- Two-panel axial: CT | PSMA PET, [18F]PSMA-1007 tracer
- PET matrix 200×200, 4.1 mm in-plane voxel size
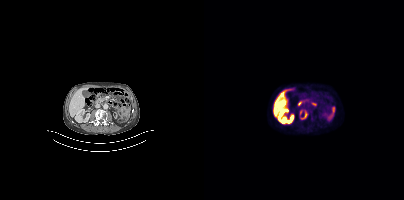
Findings: Coordinates are pixels of the whole 404×200 image, on the PET (right) panel. PSMA-avid tumor lesion bounding box (x0,y0,x1,y1): [299,109,308,119].